Paired axial CT (left) and PSMA PET (right), 68Ga tracer. Slice position z = -1367 mm. PET matrix 200×200, 4.1 mm in-plane voxel size.
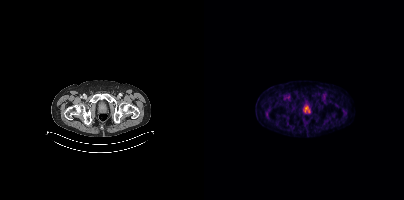
Coordinates are pixels of the whole 404×200 image, on the PET (right) panel. Small PSMA-avid focus (2 to 4 PET voxels across) near (center x, center y): (309, 112).